Face de-identified by blanking a block of the head. Two-panel axial: CT | PSMA PET, 18F tracer.
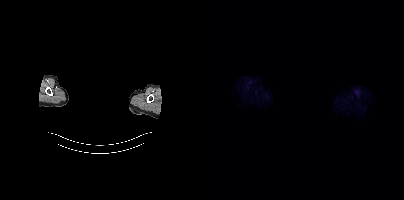
No PSMA-avid tumor lesions on this slice.